Facial anatomy redacted by setting a rectangular region of the head to black.
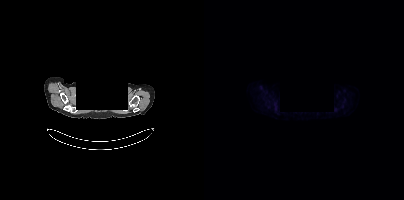
Negative for PSMA-avid disease on this slice.